Technique: Paired axial CT (left) and PSMA PET (right), 18F-PSMA tracer. slice 204 of 466. PET matrix 200×200, 4.1 mm in-plane voxel size.
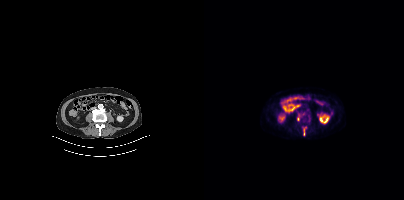
Findings: Coordinates are pixels of the whole 404×200 image, on the PET (right) panel. (showing 1 of 2 foci) Small PSMA-avid focus (2 to 4 PET voxels across) near (center x, center y): (297, 119).